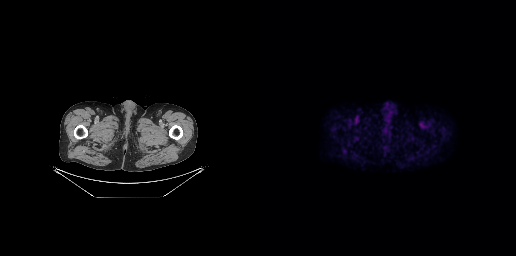
Left: CT. Right: PSMA PET, same axial level, 18F-PSMA tracer. Slice position z = -739 mm. This slice has no annotated PSMA-avid lesion.